De-identified by setting a box covering the face to black before release. Two-panel axial: CT | PSMA PET, [18F]PSMA-1007 tracer. PET matrix 256×256, 2.7 mm in-plane voxel size.
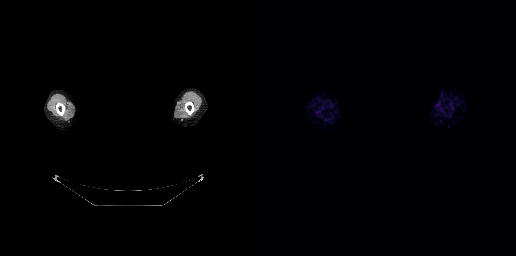
No PSMA-avid tumor lesions on this slice.